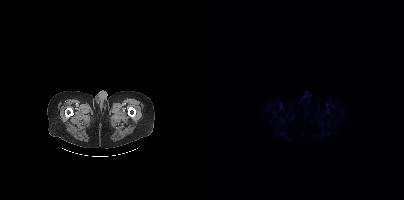
Left: CT. Right: PSMA PET, same axial level, 18F tracer. PET matrix 200×200, 4.1 mm in-plane voxel size. Negative for PSMA-avid disease on this slice.